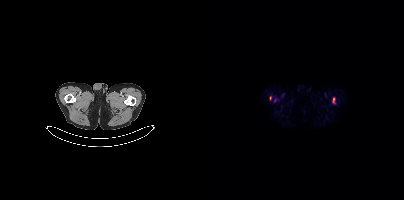
Coordinates are pixels of the whole 404×200 image, on the PET (right) panel. (showing 2 of 3 foci) PSMA-avid tumor lesion bounding box (x1, y1, x2, y2): x1=332 y1=97 x2=335 y2=103. Small PSMA-avid focus (2 to 4 PET voxels across) near (center x, center y): (270, 97).